- Left: CT. Right: PSMA PET, same axial level, 18F tracer
- acquired on Siemens Biograph mCT Flow 20
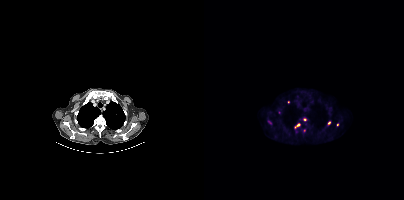
Findings: Coordinates are pixels of the whole 404×200 image, on the PET (right) panel. (showing 5 of 6 foci) PSMA-avid tumor lesion bounding box (x0,y0,x1,y1): [295,123,300,127]. Small PSMA-avid foci (2 to 4 PET voxels across) near (center x, center y): (329, 123); (304, 130); (305, 119); (337, 124).